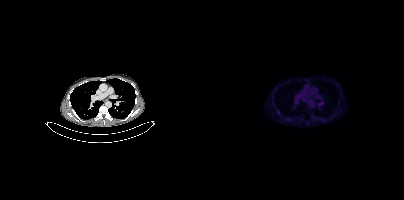
Coordinates are pixels of the whole 404×200 image, on the PET (right) panel. (showing 3 of 4 foci) Small PSMA-avid foci (2 to 4 PET voxels across) near (center x, center y): (321, 103) (278, 111) (298, 96).
modality: PSMA PET/CT | tracer: 18F | view: axial | PET matrix: 200×200